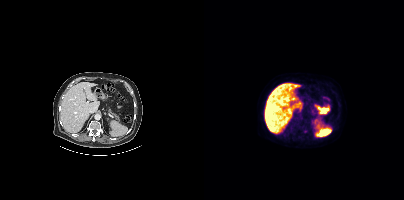
Negative for PSMA-avid disease on this slice.